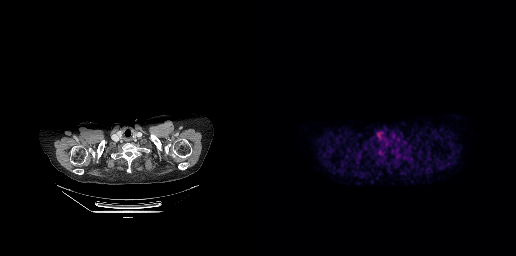
- Two-panel axial: CT | PSMA PET, 18F tracer
- acquired on GE Discovery 690
- slice position z = -107 mm
- PET matrix 256×256, 2.7 mm in-plane voxel size
Findings: Coordinates are pixels of the whole 516×256 image, on the PET (right) panel. PSMA-avid tumor lesion bounding box (x0, y0)-(x1, y1): (377, 150)-(382, 155).